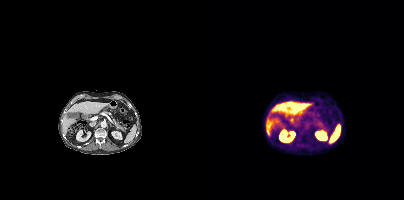
No tumor lesions annotated on this slice. Paired axial CT (left) and PSMA PET (right), [18F]PSMA-1007 tracer. Slice 201 of 389. PET matrix 200×200, 4.1 mm in-plane voxel size.